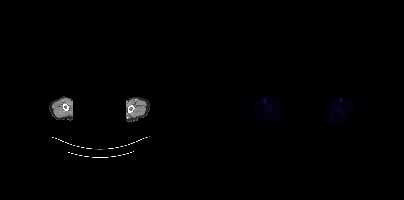
Left: CT. Right: PSMA PET, same axial level, 18F-PSMA tracer. Acquired on Siemens Biograph mCT Flow 20. Slice 385 of 435. The face region was removed for patient privacy by blanking a rectangle over the head. No tumor lesions annotated on this slice.